The face region was removed for patient privacy by blanking a rectangle over the head. Left: CT. Right: PSMA PET, same axial level, [18F]PSMA-1007 tracer. PET matrix 256×256, 2.7 mm in-plane voxel size.
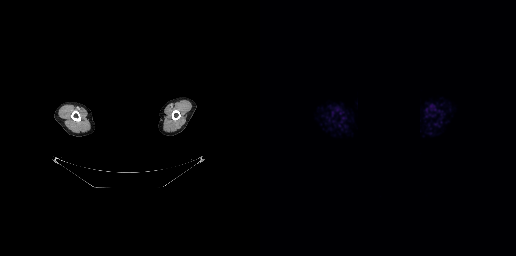
No tumor lesions annotated on this slice.